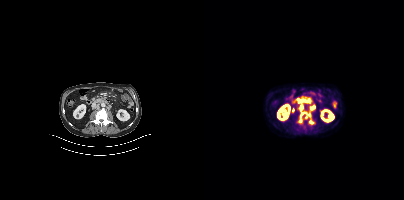
{"modality":"PSMA PET/CT","view":"axial","tracer":"18F","image_size":[404,200],"boxes_on":"pet_panel","coord_format":"x0,y0,x1,y1","lesion_bboxes":[[299,105,310,122],[298,99,307,102],[309,120,313,124],[310,105,315,109]]}